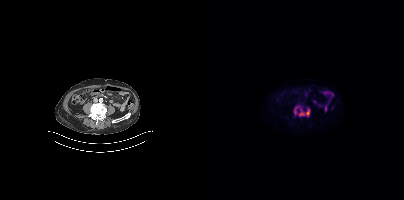
Coordinates are pixels of the whole 404×200 image, on the PET (right) panel. PSMA-avid tumor lesion bounding boxes:
| # | x0 | y0 | x1 | y1 |
|---|---|---|---|---|
| 1 | 293 | 105 | 310 | 117 |
Paired axial CT (left) and PSMA PET (right), 18F tracer. Acquired on Siemens Biograph mCT Flow 20.